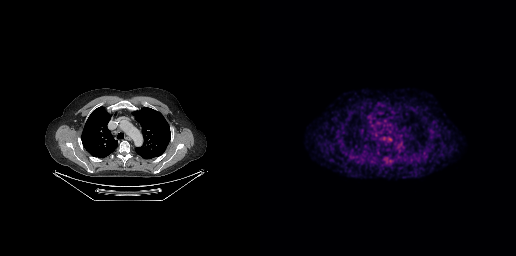
Left: CT. Right: PSMA PET, same axial level, [68Ga]Ga-PSMA-11 tracer. Acquired on GE Discovery 690. Slice position z = -382 mm. No tumor lesions annotated on this slice.